modality: PSMA PET/CT | tracer: 18F-PSMA | view: axial | PET matrix: 200×200
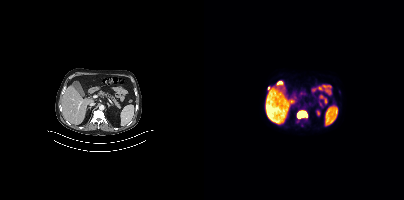
Coordinates are pixels of the whole 404×200 image, on the PET (right) panel. PSMA-avid tumor lesion bounding box (x1, y1, x2, y2): x1=297 y1=110 x2=307 y2=118. Small PSMA-avid focus (2 to 4 PET voxels across) near (center x, center y): (269, 87).